modality: PSMA PET/CT | tracer: 18F | view: axial | PET matrix: 200×200
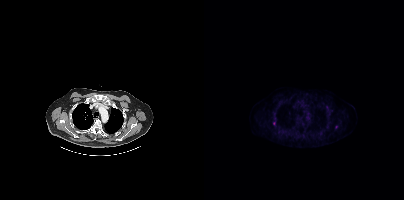
Coordinates are pixels of the whole 404×200 image, on the PET (right) panel. Small PSMA-avid focus (2 to 4 PET voxels across) near (center x, center y): (273, 123).